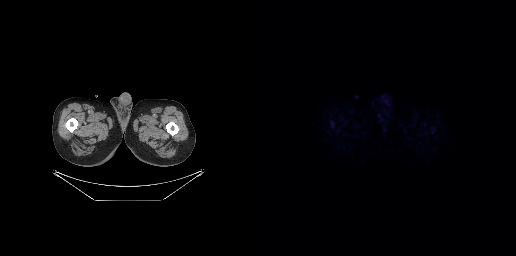
No tumor lesions annotated on this slice.
modality: PSMA PET/CT | tracer: [18F]PSMA-1007 | view: axial